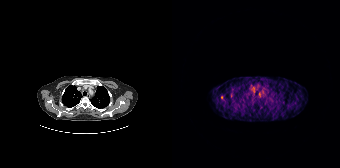
{"modality":"PSMA PET/CT","view":"axial","tracer":"68Ga-PSMA","image_size":[340,168],"boxes_on":"pet_panel","coord_format":"x0,y0,x1,y1","partial":true,"lesion_bboxes":[],"small_foci_centers":[[221,97]]}